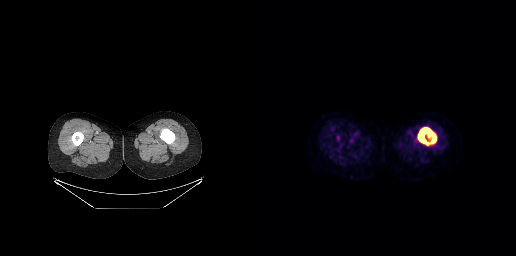
Coordinates are pixels of the whole 516×256 image, on the PET (right) panel. PSMA-avid tumor lesion bounding box (x1, y1, x2, y2): x1=418 y1=127 x2=436 y2=144.